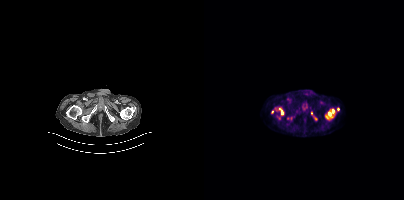
Technique: Two-panel axial: CT | PSMA PET, 18F tracer. slice position z = -1558 mm. PET matrix 200×200, 4.1 mm in-plane voxel size.
Findings: Coordinates are pixels of the whole 404×200 image, on the PET (right) panel. PSMA-avid tumor lesion bounding box (x0,y0,x1,y1): [279,108,283,114]. Small PSMA-avid focus (2 to 4 PET voxels across) near (center x, center y): (272, 111).